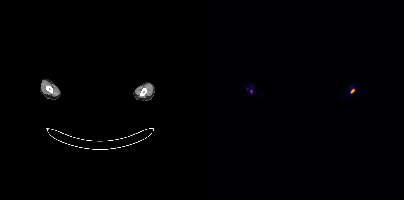
{"modality":"PSMA PET/CT","view":"axial","tracer":"[68Ga]Ga-PSMA-11","image_size":[404,200],"boxes_on":"pet_panel","coord_format":"x0,y0,x1,y1","deidentification":"head region blanked (face removed)","lesion_bboxes":[],"small_foci_centers":[[352,90]]}